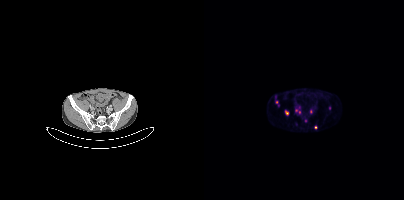
Coordinates are pixels of the whole 404×200 image, on the PET (right) panel. (showing 6 of 7 foci) PSMA-avid tumor lesion bounding box (x0, y0)-(x1, y1): (296, 106)-(300, 113). Small PSMA-avid foci (2 to 4 PET voxels across) near (center x, center y): (286, 112) | (329, 107) | (315, 127) | (305, 120) | (278, 105).